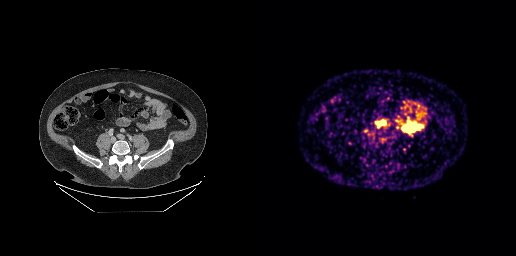
Findings: Negative for PSMA-avid disease on this slice.
- Left: CT. Right: PSMA PET, same axial level, 68Ga tracer
- PET matrix 256×256, 2.7 mm in-plane voxel size